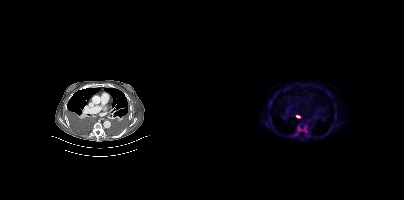
Technique: Left: CT. Right: PSMA PET, same axial level, [18F]PSMA-1007 tracer. acquired on Siemens Biograph mCT Flow 20. slice 239 of 344. PET matrix 200×200, 4.1 mm in-plane voxel size.
Findings: Coordinates are pixels of the whole 404×200 image, on the PET (right) panel. PSMA-avid tumor lesion bounding box (x0,y0,x1,y1): [297,124,309,136]. Small PSMA-avid foci (2 to 4 PET voxels across) near (center x, center y): (298, 116); (295, 134).